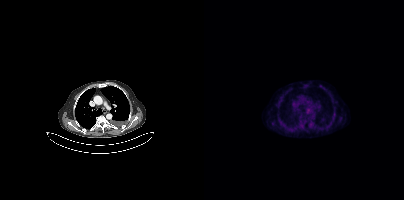
{"modality":"PSMA PET/CT","view":"axial","tracer":"18F","image_size":[404,200],"boxes_on":"pet_panel","coord_format":"x0,y0,x1,y1","psma_avid_lesions":false}